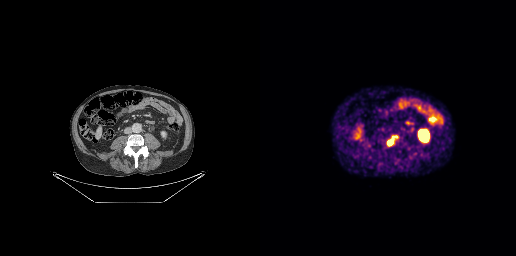
Coordinates are pixels of the whole 516×256 image, on the PET (right) panel. PSMA-avid tumor lesion bounding box (x0,y0,x1,y1): [387,135,398,146].